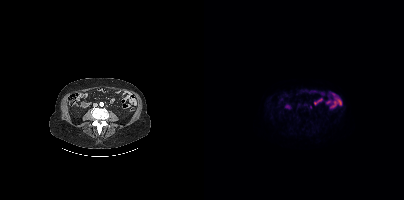
Findings: Negative for PSMA-avid disease on this slice.
Technique: Left: CT. Right: PSMA PET, same axial level, [18F]PSMA-1007 tracer. acquired on Siemens Biograph mCT Flow 20. slice 152 of 389. PET matrix 200×200, 4.1 mm in-plane voxel size.